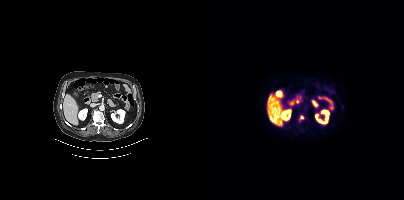
Two-panel axial: CT | PSMA PET, 18F tracer. Acquired on Siemens Biograph mCT Flow 20. Slice position z = -1156 mm. Coordinates are pixels of the whole 404×200 image, on the PET (right) panel. PSMA-avid tumor lesion bounding box (x0, y0)-(x1, y1): (300, 115)-(303, 119).